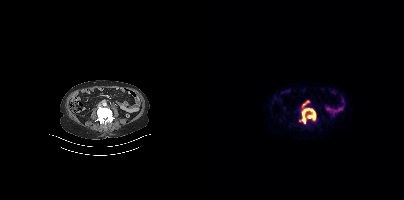
{"modality":"PSMA PET/CT","view":"axial","tracer":"68Ga-PSMA","image_size":[404,200],"boxes_on":"pet_panel","coord_format":"x0,y0,x1,y1","partial":true,"lesion_bboxes":[[299,104,315,123]]}